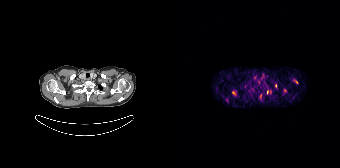
{"modality":"PSMA PET/CT","view":"axial","tracer":"68Ga-PSMA","image_size":[340,168],"boxes_on":"pet_panel","coord_format":"x0,y0,x1,y1","lesion_bboxes":[[293,79,298,83],[232,91,235,95]],"small_foci_centers":[[285,90],[275,85],[267,92],[260,95]]}